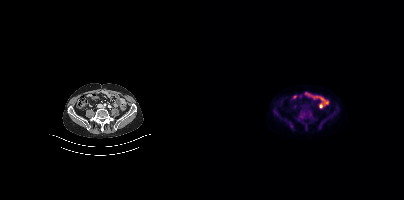
Negative for PSMA-avid disease on this slice. Two-panel axial: CT | PSMA PET, 18F-PSMA tracer. Acquired on Siemens Biograph mCT Flow 20. Slice position z = -665 mm. PET matrix 200×200, 4.1 mm in-plane voxel size.